Technique: Paired axial CT (left) and PSMA PET (right), [18F]PSMA-1007 tracer. acquired on Siemens Biograph mCT Flow 20. slice 164 of 395.
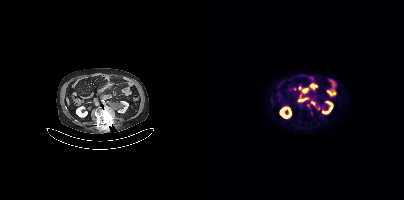
Findings: Coordinates are pixels of the whole 404×200 image, on the PET (right) panel. (showing 6 of 8 foci) PSMA-avid tumor lesion bounding boxes (x0,y0,x1,y1): [311,84,316,89] [303,88,307,92] [306,104,310,108]. Small PSMA-avid foci (2 to 4 PET voxels across) near (center x, center y): (312, 103) (299, 88) (311, 113).